Technique: Paired axial CT (left) and PSMA PET (right), [18F]PSMA-1007 tracer. acquired on Siemens Biograph mCT Flow 20. slice position z = -938 mm.
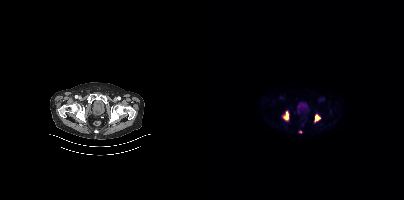
Findings: Coordinates are pixels of the whole 404×200 image, on the PET (right) panel. PSMA-avid tumor lesion bounding boxes (x0,y0,x1,y1): [283,111,288,120] [315,114,320,121]. Small PSMA-avid focus (2 to 4 PET voxels across) near (center x, center y): (300, 131).